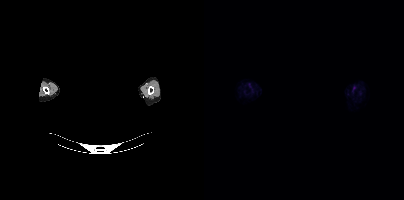
{"modality":"PSMA PET/CT","view":"axial","tracer":"18F","image_size":[404,200],"boxes_on":"pet_panel","coord_format":"x0,y0,x1,y1","psma_avid_lesions":false,"deidentification":"head region blanked (face removed)"}